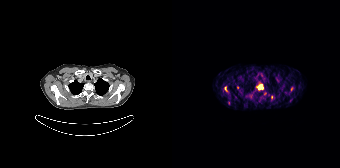
{"modality":"PSMA PET/CT","view":"axial","tracer":"68Ga-PSMA","image_size":[340,168],"boxes_on":"pet_panel","coord_format":"x0,y0,x1,y1","partial":true,"lesion_bboxes":[[256,84,263,90],[224,86,227,91]],"small_foci_centers":[[291,88],[237,87]]}